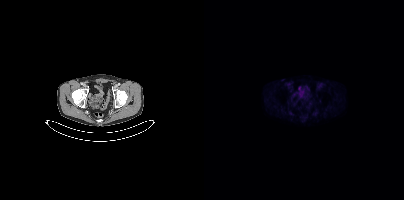
{"modality":"PSMA PET/CT","view":"axial","tracer":"18F-PSMA","image_size":[404,200],"boxes_on":"pet_panel","coord_format":"x0,y0,x1,y1","partial":true,"lesion_bboxes":[]}